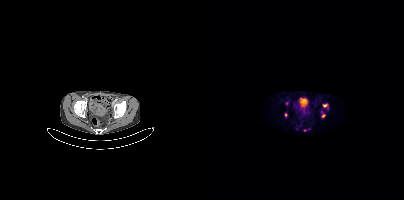
{"modality":"PSMA PET/CT","view":"axial","tracer":"68Ga-PSMA","image_size":[404,200],"boxes_on":"pet_panel","coord_format":"x0,y0,x1,y1","partial":true,"lesion_bboxes":[[323,103,328,107]],"small_foci_centers":[[323,115],[297,128],[286,102]]}